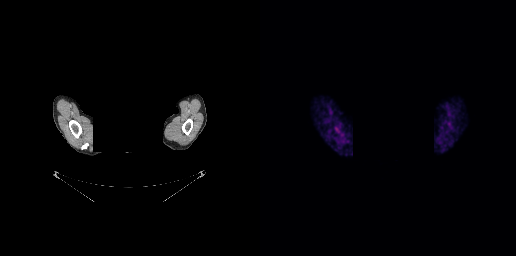
Coordinates are pixels of the whole 516×256 image, on the PET (right) panel. Small PSMA-avid focus (2 to 4 PET voxels across) near (center x, center y): (336, 129). A rectangular block over the head has been blanked out for de-identification. Two-panel axial: CT | PSMA PET, 68Ga tracer.